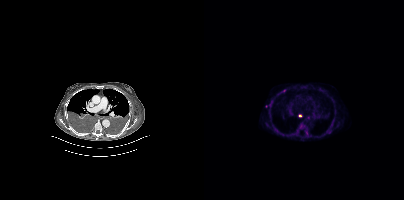
{"modality":"PSMA PET/CT","view":"axial","tracer":"18F","image_size":[404,200],"boxes_on":"pet_panel","coord_format":"x0,y0,x1,y1","lesion_bboxes":[[297,124,304,132],[305,130,308,136],[269,102,272,106]],"small_foci_centers":[[284,90],[266,106],[308,117],[299,115]]}